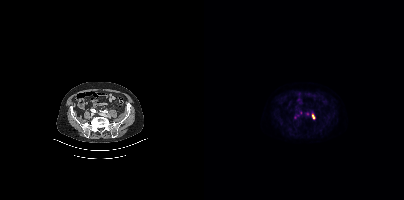
modality: PSMA PET/CT | tracer: [18F]PSMA-1007 | view: axial
Coordinates are pixels of the whole 404×200 image, on the PET (right) panel. (showing 3 of 4 foci) PSMA-avid tumor lesion bounding boxes (x0,y0,x1,y1): [294,115,298,119]; [312,114,314,118]. Small PSMA-avid focus (2 to 4 PET voxels across) near (center x, center y): (307, 113).